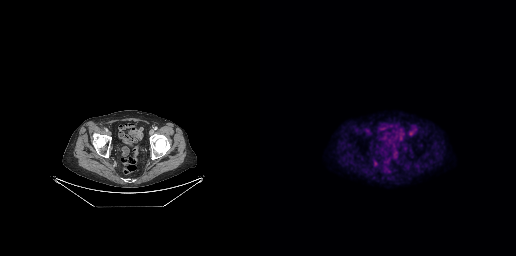
modality: PSMA PET/CT | tracer: 18F-PSMA | view: axial
No PSMA-avid tumor lesions on this slice.